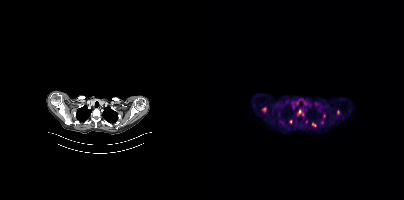
Technique: Two-panel axial: CT | PSMA PET, [18F]PSMA-1007 tracer. slice 331 of 421. PET matrix 200×200, 4.1 mm in-plane voxel size.
Findings: Coordinates are pixels of the whole 404×200 image, on the PET (right) panel. (showing 6 of 8 foci) PSMA-avid tumor lesion bounding boxes (x1, y1, x2, y2): x1=262 y1=107 x2=265 y2=111 | x1=312 y1=123 x2=316 y2=126 | x1=337 y1=110 x2=339 y2=114. Small PSMA-avid foci (2 to 4 PET voxels across) near (center x, center y): (299, 111) | (324, 115) | (290, 121).